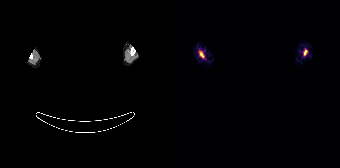
Coordinates are pixels of the whole 340×168 image, on the PET (right) panel. PSMA-avid tumor lesion bounding boxes (x1, y1, x2, y2): x1=199 y1=51 x2=204 y2=57 / x1=303 y1=50 x2=307 y2=55.
The head region is masked for de-identification.